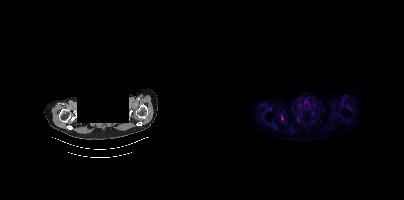
deidentification: head region blacked out before release | modality: PSMA PET/CT | tracer: 18F-PSMA | view: axial
Coordinates are pixels of the whole 404×200 image, on the PET (right) panel. (showing 1 of 2 foci) Small PSMA-avid focus (2 to 4 PET voxels across) near (center x, center y): (282, 117).